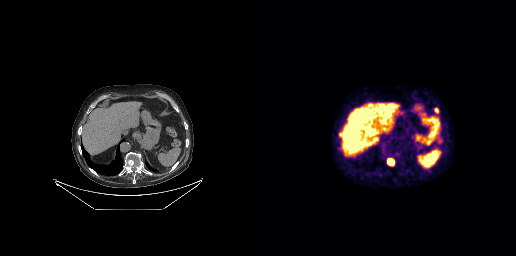
Coordinates are pixels of the whole 516×256 image, on the PET (right) panel. PSMA-avid tumor lesion bounding boxes (x0,y0,x1,y1): [387,158,394,166], [434,108,438,113].